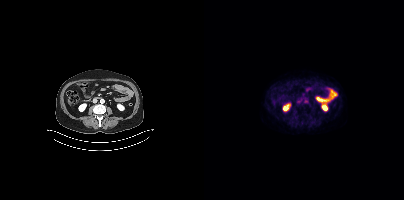
{"modality":"PSMA PET/CT","view":"axial","tracer":"18F","image_size":[404,200],"boxes_on":"pet_panel","coord_format":"x0,y0,x1,y1","psma_avid_lesions":false}